modality: PSMA PET/CT | tracer: [18F]PSMA-1007 | view: axial
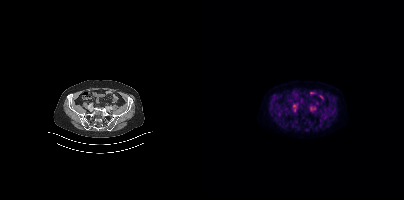
No PSMA-avid tumor lesions on this slice.